modality: PSMA PET/CT | tracer: 18F | view: axial
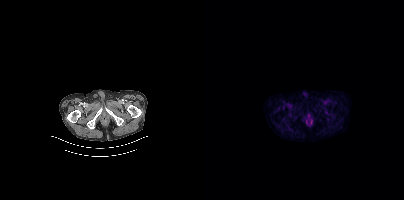
This slice has no annotated PSMA-avid lesion.